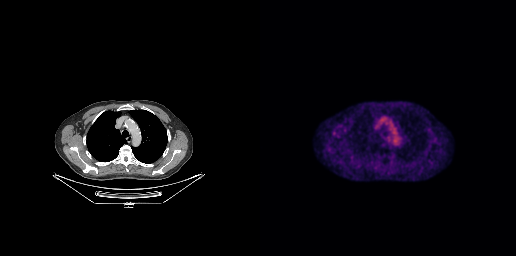
No PSMA-avid tumor lesions on this slice.
modality: PSMA PET/CT | tracer: 18F-PSMA | view: axial